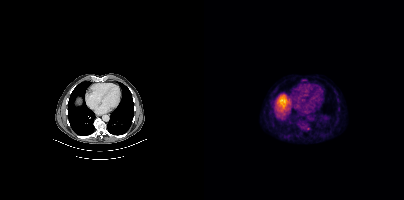
Paired axial CT (left) and PSMA PET (right), [18F]PSMA-1007 tracer. Acquired on Siemens Biograph mCT Flow 20. Coordinates are pixels of the whole 404×200 image, on the PET (right) panel. Small PSMA-avid focus (2 to 4 PET voxels across) near (center x, center y): (308, 128).